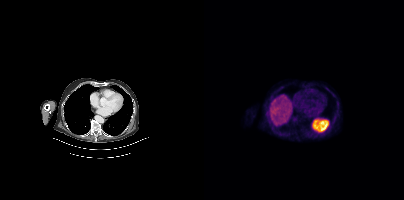
{"modality":"PSMA PET/CT","view":"axial","tracer":"[18F]PSMA-1007","image_size":[404,200],"boxes_on":"pet_panel","coord_format":"x0,y0,x1,y1","psma_avid_lesions":false}